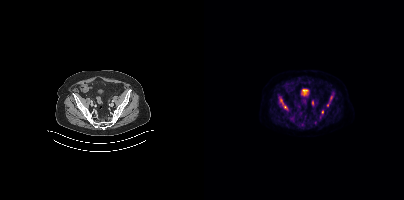
Two-panel axial: CT | PSMA PET, 18F-PSMA tracer.
Coordinates are pixels of the whole 404×200 image, on the PET (right) panel. PSMA-avid tumor lesion bounding boxes (partial; 2 more foci not listed):
| # | x0 | y0 | x1 | y1 |
|---|---|---|---|---|
| 1 | 280 | 99 | 287 | 109 |
| 2 | 330 | 93 | 333 | 100 |
| 3 | 312 | 101 | 313 | 105 |
Small PSMA-avid focus (2 to 4 PET voxels across) near (center x, center y): (322, 111).